Technique: Two-panel axial: CT | PSMA PET, 18F-PSMA tracer. acquired on GE Discovery 690. slice position z = -835 mm. PET matrix 256×256, 2.7 mm in-plane voxel size.
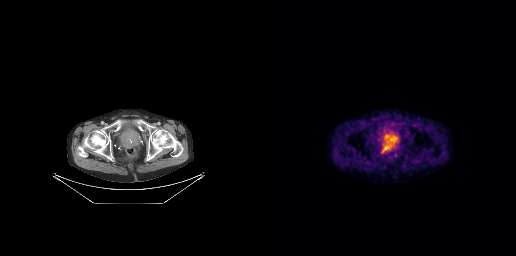
Findings: Coordinates are pixels of the whole 516×256 image, on the PET (right) panel. PSMA-avid tumor lesion bounding box (x0, y0)-(x1, y1): (390, 135)-(396, 141). Small PSMA-avid foci (2 to 4 PET voxels across) near (center x, center y): (386, 137) / (387, 141).